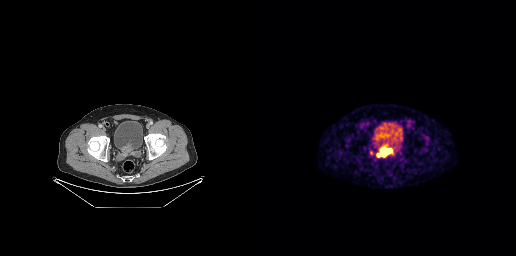
{"modality":"PSMA PET/CT","view":"axial","tracer":"68Ga","image_size":[516,256],"boxes_on":"pet_panel","coord_format":"x0,y0,x1,y1","lesion_bboxes":[[377,147,392,156]]}